modality: PSMA PET/CT | tracer: [18F]PSMA-1007 | view: axial
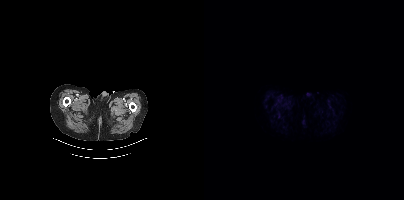
No PSMA-avid tumor lesions on this slice.